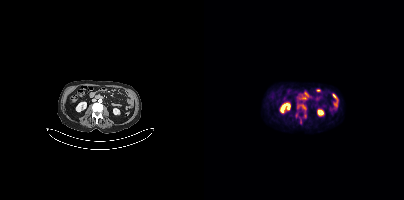
{"image_size":[404,200],"boxes_on":"pet_panel","coord_format":"x0,y0,x1,y1","partial":true,"lesion_bboxes":[[297,104,306,110]],"modality":"PSMA PET/CT","view":"axial","tracer":"18F-PSMA"}